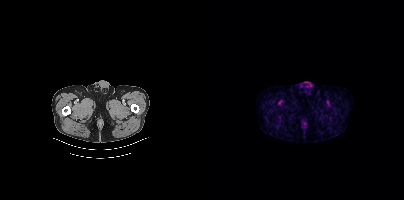
- Left: CT. Right: PSMA PET, same axial level, 18F tracer
- acquired on Siemens Biograph mCT Flow 20
- PET matrix 200×200, 4.1 mm in-plane voxel size
Findings: Negative for PSMA-avid disease on this slice.